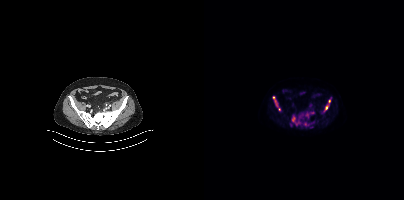
Two-panel axial: CT | PSMA PET, [18F]PSMA-1007 tracer. Acquired on Siemens Biograph mCT Flow 20.
Coordinates are pixels of the whole 404×200 image, on the PET (right) panel. PSMA-avid tumor lesion bounding boxes:
| # | x0 | y0 | x1 | y1 |
|---|---|---|---|---|
| 1 | 273 | 96 | 277 | 106 |
| 2 | 324 | 104 | 328 | 111 |
| 3 | 305 | 112 | 308 | 117 |
| 4 | 292 | 117 | 294 | 121 |
Small PSMA-avid foci (2 to 4 PET voxels across) near (center x, center y): (312, 112); (329, 101); (279, 109); (305, 123).